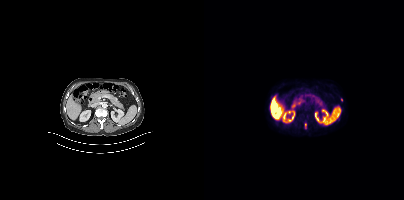
Two-panel axial: CT | PSMA PET, 18F-PSMA tracer. Coordinates are pixels of the whole 404×200 image, on the PET (right) panel. PSMA-avid tumor lesion bounding box (x0,y0,x1,y1): [305,123,306,128]. Small PSMA-avid focus (2 to 4 PET voxels across) near (center x, center y): (341, 99).